Any black rectangle over the head is a privacy mask, not anatomy.
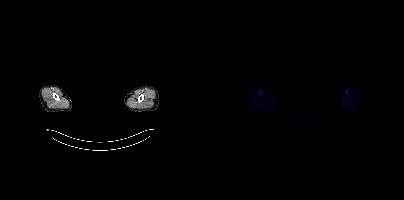
No PSMA-avid tumor lesions on this slice.